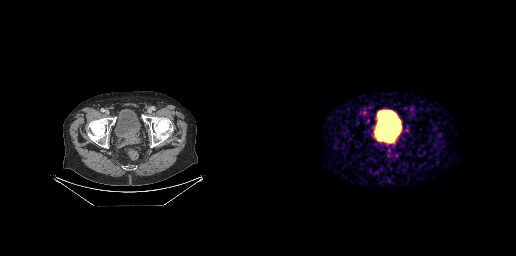
{"image_size":[516,256],"boxes_on":"pet_panel","coord_format":"x0,y0,x1,y1","lesion_bboxes":[[377,132,395,143]],"modality":"PSMA PET/CT","view":"axial","tracer":"[68Ga]Ga-PSMA-11"}